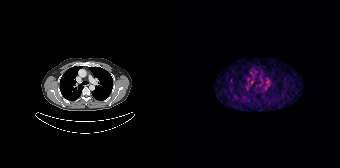
Two-panel axial: CT | PSMA PET, [68Ga]Ga-PSMA-11 tracer. Slice 145 of 195. PET matrix 168×168, 4.1 mm in-plane voxel size. This slice has no annotated PSMA-avid lesion.